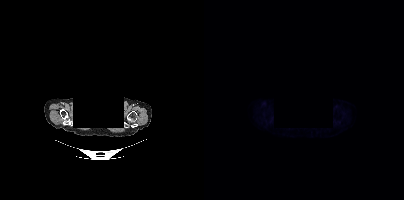
The head region is masked for de-identification.
Negative for PSMA-avid disease on this slice.